Technique: Paired axial CT (left) and PSMA PET (right), [18F]PSMA-1007 tracer. slice position z = -1341 mm. PET matrix 200×200, 4.1 mm in-plane voxel size.
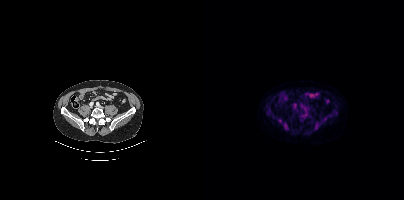
Findings: No tumor lesions annotated on this slice.